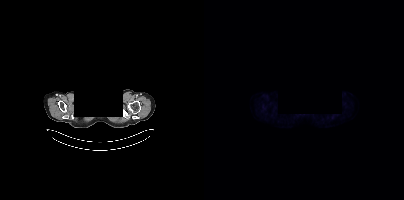
Findings: This slice has no annotated PSMA-avid lesion.
Technique: Paired axial CT (left) and PSMA PET (right), 18F-PSMA tracer. acquired on Siemens Biograph mCT Flow 20. slice position z = -893 mm. PET matrix 200×200, 4.1 mm in-plane voxel size.
Note: Any black rectangle over the head is a privacy mask, not anatomy.